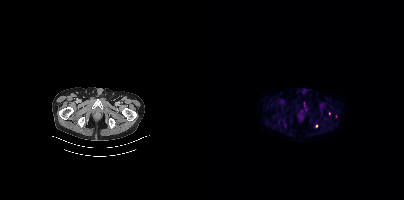
modality: PSMA PET/CT | tracer: 18F | view: axial | PET matrix: 200×200
Coordinates are pixels of the whole 404×200 image, on the PET (right) panel. (showing 2 of 4 foci) Small PSMA-avid foci (2 to 4 PET voxels across) near (center x, center y): (316, 125); (329, 113).